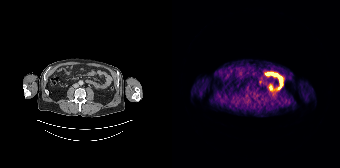
This slice has no annotated PSMA-avid lesion.